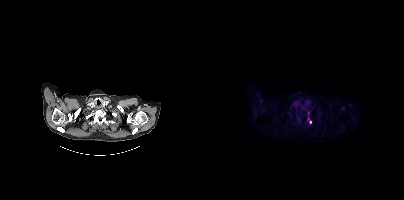
Findings: Coordinates are pixels of the whole 404×200 image, on the PET (right) panel. Small PSMA-avid focus (2 to 4 PET voxels across) near (center x, center y): (310, 122).
Technique: Paired axial CT (left) and PSMA PET (right), 18F-PSMA tracer. PET matrix 200×200, 4.1 mm in-plane voxel size.